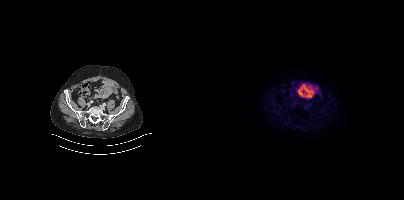
Negative for PSMA-avid disease on this slice.